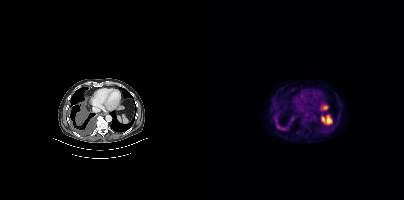
Technique: Left: CT. Right: PSMA PET, same axial level, 18F-PSMA tracer. slice position z = -1108 mm.
Findings: Coordinates are pixels of the whole 404×200 image, on the PET (right) panel. PSMA-avid tumor lesion bounding boxes (x1, y1, x2, y2): x1=273 y1=116 x2=287 y2=130; x1=289 y1=116 x2=295 y2=122.